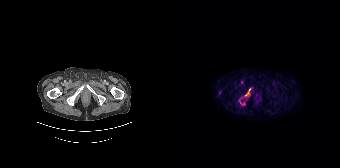
Coordinates are pixels of the whole 340×168 image, on the PET (right) panel. (showing 2 of 5 foci) PSMA-avid tumor lesion bounding box (x0,y0,x1,y1): [244,88,250,96]. Small PSMA-avid focus (2 to 4 PET voxels across) near (center x, center y): (242, 82).